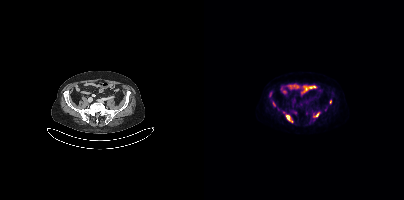
- Left: CT. Right: PSMA PET, same axial level, [18F]PSMA-1007 tracer
- acquired on Siemens Biograph mCT Flow 20
- PET matrix 200×200, 4.1 mm in-plane voxel size
Findings: Coordinates are pixels of the whole 404×200 image, on the PET (right) panel. PSMA-avid tumor lesion bounding boxes (x0,y0,x1,y1): [286,115,292,122] [269,92,271,96]. Small PSMA-avid foci (2 to 4 PET voxels across) near (center x, center y): (330, 101) (317, 114) (273, 104).